Two-panel axial: CT | PSMA PET, 18F tracer. Acquired on Siemens Biograph mCT Flow 20. Slice position z = -30 mm.
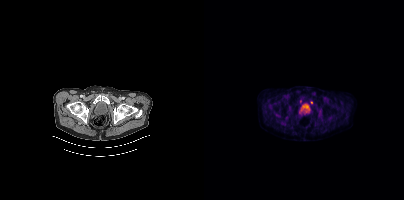
Coordinates are pixels of the whole 404×200 image, on the PET (right) panel. PSMA-avid tumor lesion bounding boxes:
| # | x0 | y0 | x1 | y1 |
|---|---|---|---|---|
| 1 | 300 | 99 | 301 | 103 |
Small PSMA-avid focus (2 to 4 PET voxels across) near (center x, center y): (311, 102).